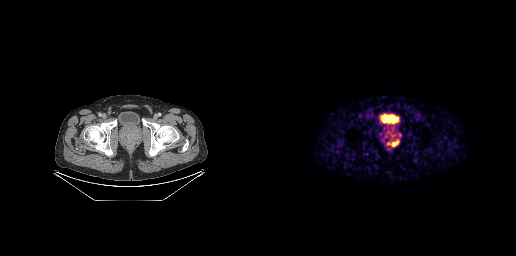
Paired axial CT (left) and PSMA PET (right), [68Ga]Ga-PSMA-11 tracer.
Coordinates are pixels of the whole 516×256 image, on the PET (right) panel. PSMA-avid tumor lesion bounding boxes:
| # | x0 | y0 | x1 | y1 |
|---|---|---|---|---|
| 1 | 392 | 142 | 397 | 145 |